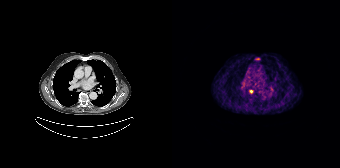
Coordinates are pixels of the whole 340×168 image, on the PET (right) panel. PSMA-avid tumor lesion bounding box (x1, y1, x2, y2): x1=249 y1=90 x2=253 y2=93.